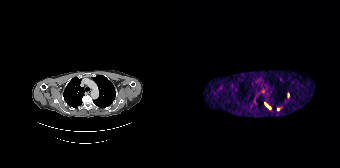
Left: CT. Right: PSMA PET, same axial level, [68Ga]Ga-PSMA-11 tracer. Acquired on Siemens Biograph 64-4R TruePoint. PET matrix 168×168, 4.1 mm in-plane voxel size. Coordinates are pixels of the whole 340×168 image, on the PET (right) panel. PSMA-avid tumor lesion bounding boxes (x0,y0,x1,y1): [264,102,270,109]; [288,93,289,97]. Small PSMA-avid focus (2 to 4 PET voxels across) near (center x, center y): (278, 109).